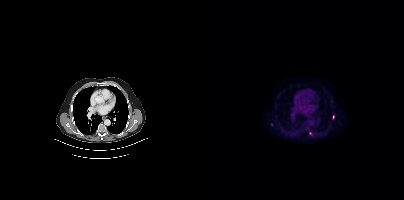
- Paired axial CT (left) and PSMA PET (right), 18F tracer
- PET matrix 200×200, 4.1 mm in-plane voxel size
Findings: Coordinates are pixels of the whole 404×200 image, on the PET (right) panel. Small PSMA-avid foci (2 to 4 PET voxels across) near (center x, center y): (333, 117) (310, 133).